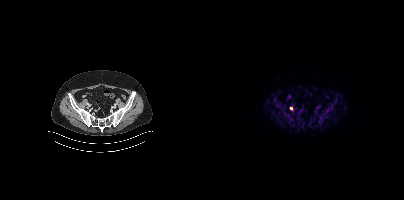
{"image_size":[404,200],"boxes_on":"pet_panel","coord_format":"x0,y0,x1,y1","lesion_bboxes":[],"small_foci_centers":[[291,108]],"modality":"PSMA PET/CT","view":"axial","tracer":"18F"}